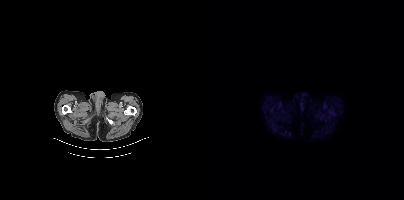
No PSMA-avid tumor lesions on this slice. Left: CT. Right: PSMA PET, same axial level, [18F]PSMA-1007 tracer. Slice 44 of 452. PET matrix 200×200, 4.1 mm in-plane voxel size.